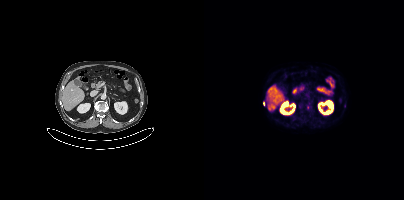
Technique: Two-panel axial: CT | PSMA PET, 18F-PSMA tracer. acquired on Siemens Biograph mCT Flow 20. PET matrix 200×200, 4.1 mm in-plane voxel size.
Findings: Coordinates are pixels of the whole 404×200 image, on the PET (right) panel. Small PSMA-avid foci (2 to 4 PET voxels across) near (center x, center y): (308, 107) | (263, 103).